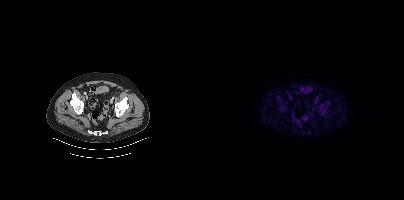
{"modality":"PSMA PET/CT","view":"axial","tracer":"18F","image_size":[404,200],"boxes_on":"pet_panel","coord_format":"x0,y0,x1,y1","lesion_bboxes":[[319,108,326,115],[276,95,280,101],[325,101,329,105],[280,107,286,111],[317,104,321,106]],"small_foci_centers":[[308,132]]}